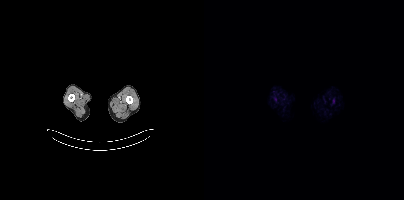
{"modality":"PSMA PET/CT","view":"axial","tracer":"18F","image_size":[404,200],"boxes_on":"pet_panel","coord_format":"x0,y0,x1,y1","psma_avid_lesions":false}